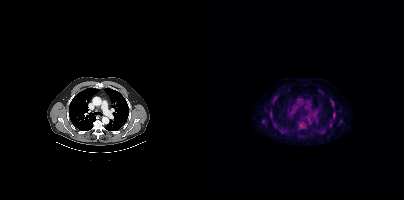
Coordinates are pixels of the whole 404×200 image, on the PET (right) panel. (showing 2 of 3 foci) PSMA-avid tumor lesion bounding box (x0, y0)-(x1, y1): (332, 103)-(334, 107). Small PSMA-avid focus (2 to 4 PET voxels across) near (center x, center y): (273, 101).